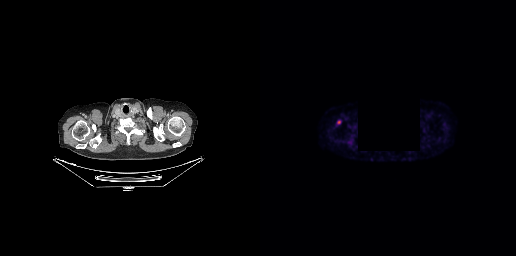
Two-panel axial: CT | PSMA PET, 18F tracer. A rectangular privacy mask was applied before release. Coordinates are pixels of the whole 516×256 image, on the PET (right) panel. PSMA-avid tumor lesion bounding box (x0,y0,x1,y1): [337,120,340,124].